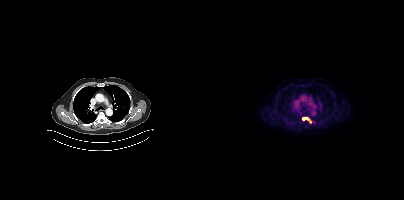
Coordinates are pixels of the whole 404×200 image, on the PET (right) panel. (showing 1 of 2 foci) PSMA-avid tumor lesion bounding box (x1, y1, x2, y2): x1=302 y1=117 x2=311 y2=123.